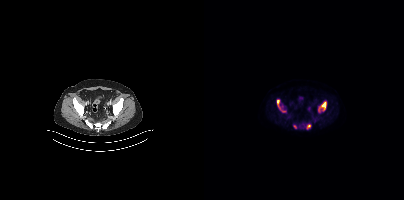
Technique: Paired axial CT (left) and PSMA PET (right), 18F-PSMA tracer. PET matrix 200×200, 4.1 mm in-plane voxel size.
Findings: Coordinates are pixels of the whole 404×200 image, on the PET (right) panel. (showing 4 of 5 foci) PSMA-avid tumor lesion bounding boxes (x0, y0)-(x1, y1): (318, 101)-(326, 112) / (277, 100)-(279, 107) / (307, 124)-(310, 128). Small PSMA-avid focus (2 to 4 PET voxels across) near (center x, center y): (295, 126).